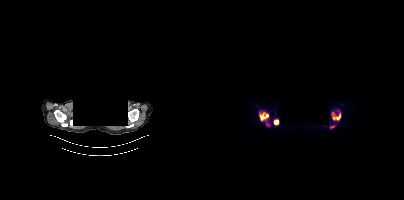
Coordinates are pixels of the whole 404×200 image, on the PET (right) panel. PSMA-avid tumor lesion bounding boxes:
| # | x0 | y0 | x1 | y1 |
|---|---|---|---|---|
| 1 | 332 | 109 | 340 | 120 |
| 2 | 259 | 112 | 268 | 120 |
| 3 | 266 | 121 | 270 | 126 |
| 4 | 274 | 120 | 278 | 124 |
| 5 | 330 | 125 | 335 | 128 |
Small PSMA-avid focus (2 to 4 PET voxels across) near (center x, center y): (260, 111).
Paired axial CT (left) and PSMA PET (right), [68Ga]Ga-PSMA-11 tracer. Acquired on Siemens Biograph mCT Flow 20. Any black rectangle over the head is a privacy mask, not anatomy.